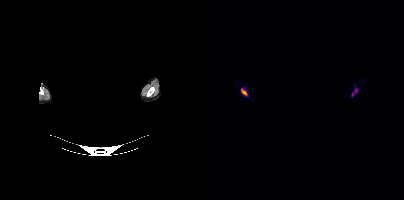
Two-panel axial: CT | PSMA PET, [68Ga]Ga-PSMA-11 tracer. Acquired on Siemens Biograph mCT Flow 20. Slice 389 of 397. PET matrix 200×200, 4.1 mm in-plane voxel size. Head region blanked for anonymization (face removed).
Coordinates are pixels of the whole 404×200 image, on the PET (right) panel. PSMA-avid tumor lesion bounding boxes:
| # | x0 | y0 | x1 | y1 |
|---|---|---|---|---|
| 1 | 351 | 88 | 358 | 96 |
| 2 | 241 | 89 | 247 | 95 |